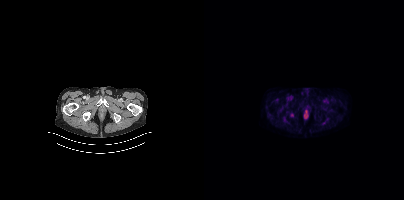
Technique: Paired axial CT (left) and PSMA PET (right), 18F tracer. PET matrix 200×200, 4.1 mm in-plane voxel size.
Findings: Coordinates are pixels of the whole 404×200 image, on the PET (right) panel. Small PSMA-avid focus (2 to 4 PET voxels across) near (center x, center y): (292, 115).